Paired axial CT (left) and PSMA PET (right), 18F-PSMA tracer. PET matrix 200×200, 4.1 mm in-plane voxel size.
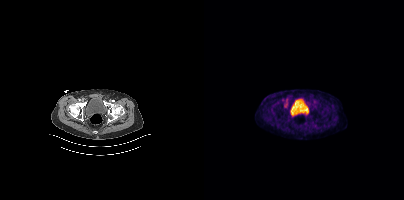
No tumor lesions annotated on this slice.